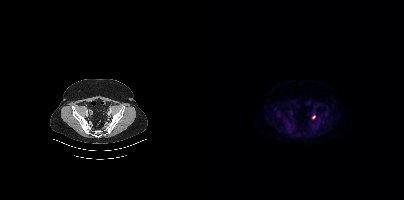
Left: CT. Right: PSMA PET, same axial level, [18F]PSMA-1007 tracer. Acquired on Siemens Biograph mCT Flow 20. Slice position z = -1420 mm. PET matrix 200×200, 4.1 mm in-plane voxel size. Coordinates are pixels of the whole 404×200 image, on the PET (right) panel. Small PSMA-avid focus (2 to 4 PET voxels across) near (center x, center y): (313, 117).